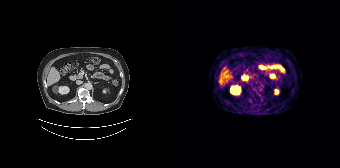
{"image_size":[340,168],"boxes_on":"pet_panel","coord_format":"x0,y0,x1,y1","psma_avid_lesions":false,"modality":"PSMA PET/CT","view":"axial","tracer":"[68Ga]Ga-PSMA-11"}